Paired axial CT (left) and PSMA PET (right), 18F tracer. Acquired on Siemens Biograph mCT Flow 20. Slice 315 of 377. PET matrix 200×200, 4.1 mm in-plane voxel size.
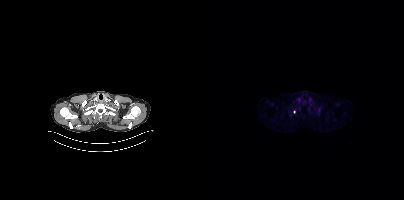
Coordinates are pixels of the whole 404×200 image, on the PET (right) panel. Small PSMA-avid focus (2 to 4 PET voxels across) near (center x, center y): (294, 112).